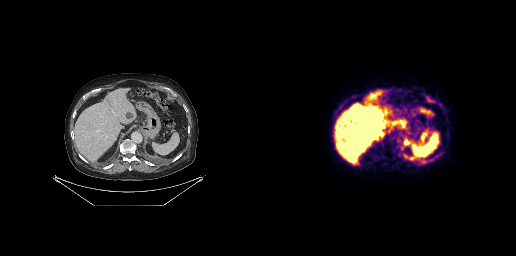
Paired axial CT (left) and PSMA PET (right), 18F-PSMA tracer. PET matrix 256×256, 2.7 mm in-plane voxel size. Coordinates are pixels of the whole 516×256 image, on the PET (right) panel. PSMA-avid tumor lesion bounding box (x0, y0)-(x1, y1): (427, 97)-(434, 102).